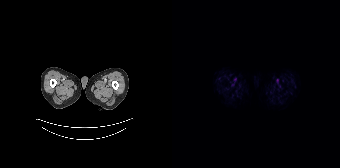
No PSMA-avid tumor lesions on this slice.